- Left: CT. Right: PSMA PET, same axial level, [18F]PSMA-1007 tracer
- slice 13 of 407
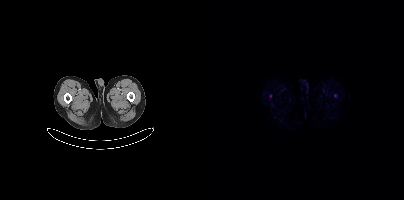
Findings: Only PSMA-avid lesion pieces thinner than 2 PET voxels on this slice (not listed).